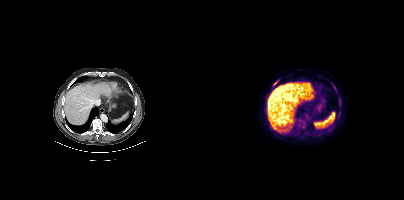
modality: PSMA PET/CT | tracer: 18F | view: axial
Coordinates are pixels of the whole 404×200 image, on the PET (right) panel. PSMA-avid tumor lesion bounding box (x0,y0,x1,y1): [332,83,335,88]. Small PSMA-avid focus (2 to 4 PET voxels across) near (center x, center y): (274, 83).